- Paired axial CT (left) and PSMA PET (right), 18F tracer
- acquired on Siemens Biograph mCT Flow 20
- PET matrix 200×200, 4.1 mm in-plane voxel size
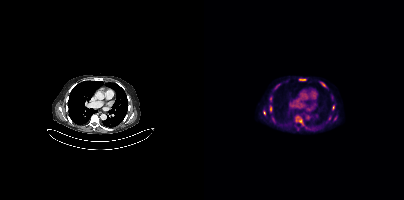
Findings: Coordinates are pixels of the whole 404×200 image, on the PET (right) panel. (showing 8 of 10 foci) PSMA-avid tumor lesion bounding boxes (x1, y1, x2, y2): x1=270 y1=106 x2=272 y2=111; x1=299 y1=79 x2=305 y2=80. Small PSMA-avid foci (2 to 4 PET voxels across) near (center x, center y): (300, 121); (321, 83); (333, 107); (264, 112); (329, 118); (296, 120).